- Two-panel axial: CT | PSMA PET, [68Ga]Ga-PSMA-11 tracer
- PET matrix 168×168, 4.1 mm in-plane voxel size
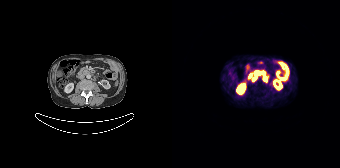
Findings: Coordinates are pixels of the whole 340×168 image, on the PET (right) panel. PSMA-avid tumor lesion bounding boxes (x0, y0)-(x1, y1): (253, 71)-(260, 80) / (263, 78)-(267, 82).